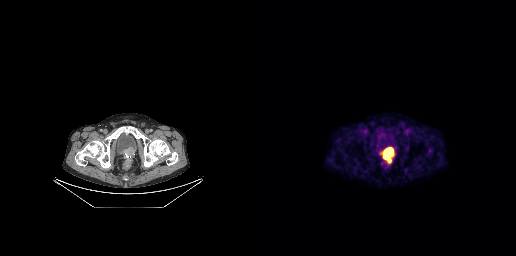
Technique: Paired axial CT (left) and PSMA PET (right), 18F-PSMA tracer. slice 61 of 263.
Findings: Coordinates are pixels of the whole 516×256 image, on the PET (right) panel. PSMA-avid tumor lesion bounding box (x0,y0,x1,y1): [383,147,393,162].